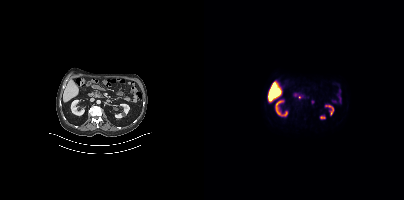
{"image_size":[404,200],"boxes_on":"pet_panel","coord_format":"x0,y0,x1,y1","psma_avid_lesions":false,"modality":"PSMA PET/CT","view":"axial","tracer":"18F"}